Technique: Left: CT. Right: PSMA PET, same axial level, 18F tracer. acquired on Siemens Biograph mCT Flow 20. PET matrix 200×200, 4.1 mm in-plane voxel size.
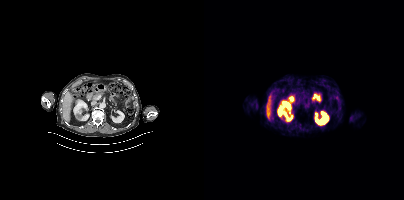
Findings: No PSMA-avid tumor lesions on this slice.